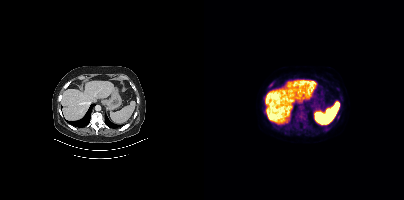
{"modality":"PSMA PET/CT","view":"axial","tracer":"18F","image_size":[404,200],"boxes_on":"pet_panel","coord_format":"x0,y0,x1,y1","lesion_bboxes":[[294,111,307,127],[268,84,272,87]],"small_foci_centers":[[337,88],[324,130],[301,129],[340,97]]}